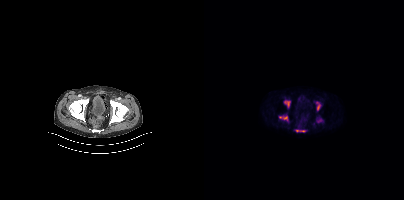
Findings: Coordinates are pixels of the whole 404×200 image, on the PET (right) panel. PSMA-avid tumor lesion bounding boxes (x0,y0,x1,y1): [284,101,290,107]; [279,116,287,120]; [317,102,320,110]; [317,119,322,122]; [300,130,304,131]. Small PSMA-avid focus (2 to 4 PET voxels across) near (center x, center y): (297, 130).
- Two-panel axial: CT | PSMA PET, 18F-PSMA tracer
- PET matrix 200×200, 4.1 mm in-plane voxel size